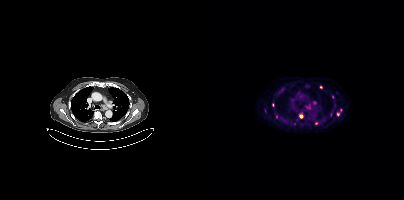
Technique: Paired axial CT (left) and PSMA PET (right), 18F-PSMA tracer. acquired on Siemens Biograph mCT Flow 20. slice position z = -1006 mm.
Findings: Coordinates are pixels of the whole 404×200 image, on the PET (right) panel. Small PSMA-avid foci (2 to 4 PET voxels across) near (center x, center y): (313, 102) (301, 116) (338, 114) (265, 110) (316, 123) (282, 89) (272, 105) (332, 96) (320, 86) (340, 109) (276, 116).